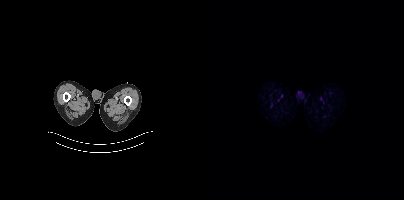
No PSMA-avid tumor lesions on this slice. Left: CT. Right: PSMA PET, same axial level, 18F-PSMA tracer.